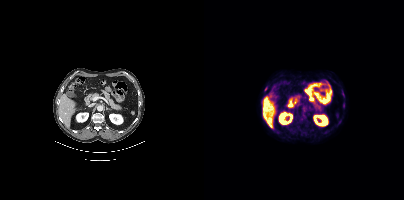
{"modality":"PSMA PET/CT","view":"axial","tracer":"[18F]PSMA-1007","image_size":[404,200],"boxes_on":"pet_panel","coord_format":"x0,y0,x1,y1","lesion_bboxes":[],"small_foci_centers":[[265,88]]}